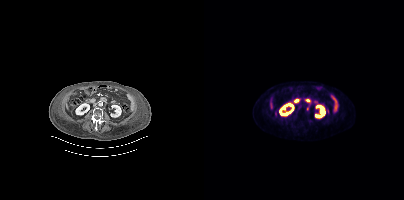
Left: CT. Right: PSMA PET, same axial level, 18F-PSMA tracer. Slice 137 of 344. Coordinates are pixels of the whole 404×200 image, on the PET (right) panel. PSMA-avid tumor lesion bounding boxes (x0, y0)-(x1, y1): (298, 105)-(301, 109); (307, 106)-(309, 110).